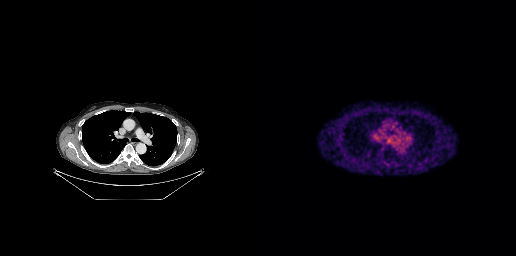
Technique: Two-panel axial: CT | PSMA PET, 68Ga tracer.
Findings: This slice has no annotated PSMA-avid lesion.